Technique: Two-panel axial: CT | PSMA PET, 18F tracer.
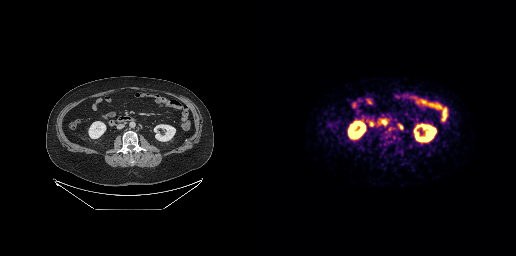
Findings: Coordinates are pixels of the whole 516×256 image, on the PET (right) panel. PSMA-avid tumor lesion bounding box (x0, y0)-(x1, y1): (382, 119)-(387, 124).